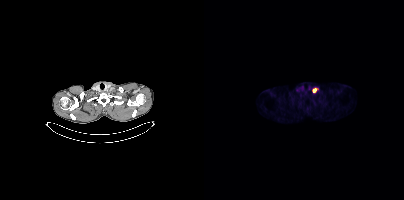
{"modality":"PSMA PET/CT","view":"axial","tracer":"[18F]PSMA-1007","image_size":[404,200],"boxes_on":"pet_panel","coord_format":"x0,y0,x1,y1","lesion_bboxes":[[313,88,316,92]]}